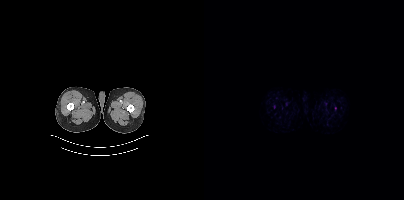
{"modality":"PSMA PET/CT","view":"axial","tracer":"18F-PSMA","image_size":[404,200],"boxes_on":"pet_panel","coord_format":"x0,y0,x1,y1","psma_avid_lesions":false}